- Paired axial CT (left) and PSMA PET (right), 18F tracer
- acquired on Siemens Biograph mCT Flow 20
- PET matrix 200×200, 4.1 mm in-plane voxel size
- a rectangular block over the head has been blanked out for de-identification
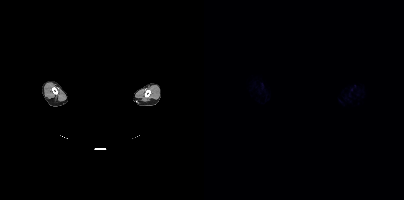
Findings: No tumor lesions annotated on this slice.